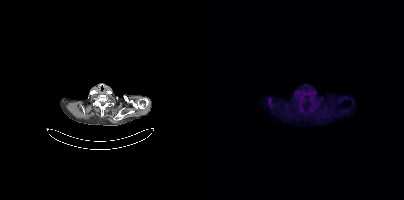
Negative for PSMA-avid disease on this slice.